Technique: Left: CT. Right: PSMA PET, same axial level, [18F]PSMA-1007 tracer.
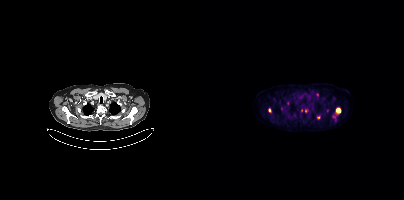
Findings: Coordinates are pixels of the whole 404×200 image, on the PET (right) panel. PSMA-avid tumor lesion bounding boxes (x0, y0)-(x1, y1): (335, 108)-(340, 115) / (268, 108)-(271, 112). Small PSMA-avid foci (2 to 4 PET voxels across) near (center x, center y): (317, 94) / (318, 117) / (288, 103) / (305, 110) / (334, 116) / (302, 110) / (327, 110).